- Paired axial CT (left) and PSMA PET (right), 68Ga-PSMA tracer
- slice 6 of 195
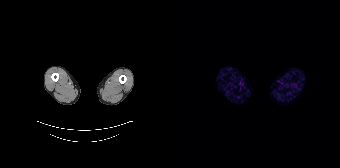
Findings: This slice has no annotated PSMA-avid lesion.